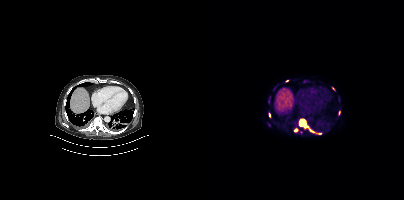
Technique: Two-panel axial: CT | PSMA PET, [18F]PSMA-1007 tracer. slice position z = -1173 mm.
Findings: Coordinates are pixels of the whole 404×200 image, on the PET (right) panel. PSMA-avid tumor lesion bounding boxes (x1, y1, x2, y2): x1=298 y1=118 x2=321 y2=134 | x1=294 y1=128 x2=298 y2=132 | x1=269 y1=113 x2=270 y2=117. Small PSMA-avid foci (2 to 4 PET voxels across) near (center x, center y): (339, 112) | (287, 80) | (333, 88) | (301, 131).